Two-panel axial: CT | PSMA PET, [18F]PSMA-1007 tracer.
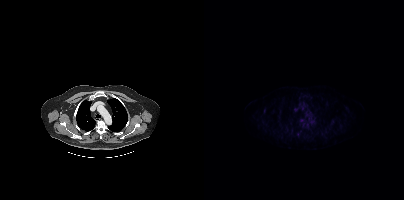
No PSMA-avid tumor lesions on this slice.